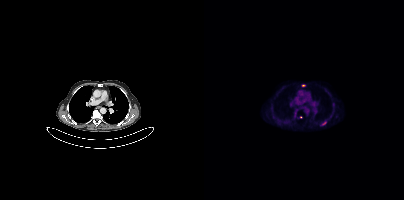
{"image_size":[404,200],"boxes_on":"pet_panel","coord_format":"x0,y0,x1,y1","lesion_bboxes":[[320,121,326,125]],"small_foci_centers":[[303,85]],"modality":"PSMA PET/CT","view":"axial","tracer":"[18F]PSMA-1007"}